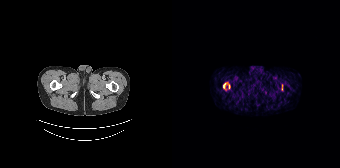
- Two-panel axial: CT | PSMA PET, 68Ga tracer
- acquired on Siemens Biograph 64-4R TruePoint
- slice position z = -855 mm
- PET matrix 168×168, 4.1 mm in-plane voxel size
Findings: Coordinates are pixels of the whole 340×168 image, on the PET (right) panel. (showing 1 of 3 foci) PSMA-avid tumor lesion bounding box (x1, y1, x2, y2): x1=223 y1=82 x2=230 y2=89.